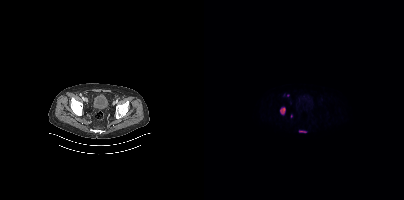
Coordinates are pixels of the whole 404×200 image, on the PET (right) panel. PSMA-avid tumor lesion bounding boxes (partial; 1 more focus not listed):
| # | x0 | y0 | x1 | y1 |
|---|---|---|---|---|
| 1 | 280 | 107 | 285 | 114 |
| 2 | 299 | 130 | 306 | 132 |
Small PSMA-avid focus (2 to 4 PET voxels across) near (center x, center y): (291, 116).
Two-panel axial: CT | PSMA PET, 18F tracer. Slice 93 of 395. PET matrix 200×200, 4.1 mm in-plane voxel size.